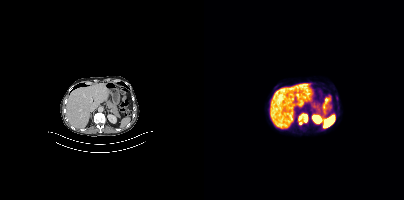
Left: CT. Right: PSMA PET, same axial level, 18F-PSMA tracer. Slice position z = -456 mm. Coordinates are pixels of the whole 404×200 image, on the PET (right) panel. PSMA-avid tumor lesion bounding box (x1, y1, x2, y2): x1=298 y1=113 x2=307 y2=124.